Technique: Two-panel axial: CT | PSMA PET, 18F tracer. acquired on Siemens Biograph 64-4R TruePoint. slice 35 of 165. PET matrix 168×168, 4.1 mm in-plane voxel size.
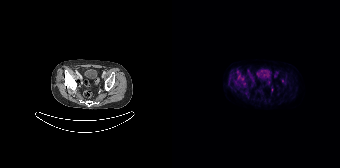
Findings: Coordinates are pixels of the whole 340×168 image, on the PET (right) panel. Small PSMA-avid focus (2 to 4 PET voxels across) near (center x, center y): (272, 89).